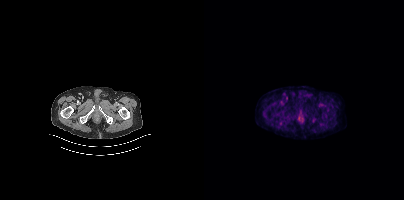
Technique: Left: CT. Right: PSMA PET, same axial level, 18F-PSMA tracer. acquired on Siemens Biograph mCT Flow 20. slice 49 of 377. PET matrix 200×200, 4.1 mm in-plane voxel size.
Findings: This slice has no annotated PSMA-avid lesion.